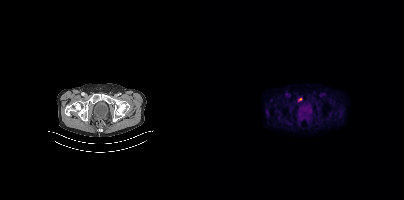
modality: PSMA PET/CT | tracer: 18F-PSMA | view: axial
Coordinates are pixels of the whole 404×200 image, on the PET (right) panel. Small PSMA-avid focus (2 to 4 PET voxels across) near (center x, center y): (299, 99).